- Left: CT. Right: PSMA PET, same axial level, 18F-PSMA tracer
- slice 149 of 401
- PET matrix 200×200, 4.1 mm in-plane voxel size
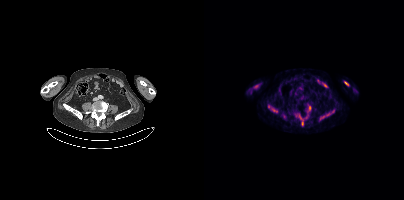
Findings: Coordinates are pixels of the whole 404×200 image, on the PET (right) panel. (showing 6 of 8 foci) PSMA-avid tumor lesion bounding boxes (x1, y1, x2, y2): x1=296 y1=114 x2=303 y2=125 | x1=268 y1=105 x2=277 y2=112 | x1=320 y1=113 x2=330 y2=120 | x1=307 y1=105 x2=311 y2=112 | x1=344 y1=81 x2=348 y2=85. Small PSMA-avid focus (2 to 4 PET voxels across) near (center x, center y): (306, 117).